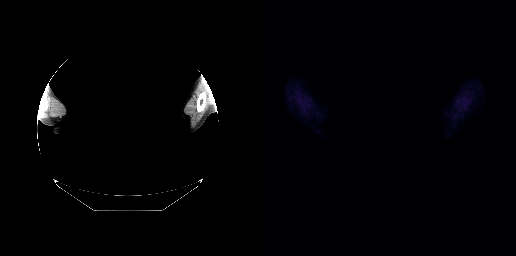
No PSMA-avid tumor lesions on this slice.
A rectangle over the head was blacked out to remove identifiable facial features.